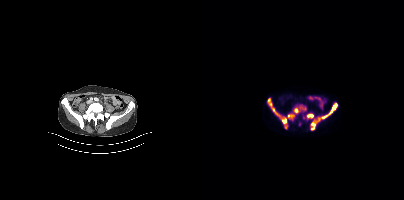
Findings: Coordinates are pixels of the whole 404×200 image, on the PET (right) panel. (showing 2 of 3 foci) PSMA-avid tumor lesion bounding boxes (x1, y1, x2, y2): x1=267 y1=98 x2=306 y2=128 | x1=306 y1=102 x2=337 y2=130.
Technique: Left: CT. Right: PSMA PET, same axial level, 18F tracer.